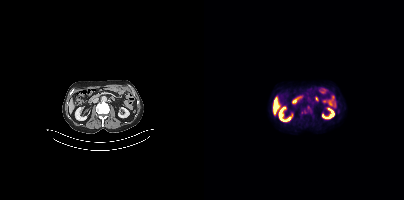
Two-panel axial: CT | PSMA PET, [18F]PSMA-1007 tracer. Slice 182 of 423. Coordinates are pixels of the whole 404×200 image, on the PET (right) panel. Small PSMA-avid focus (2 to 4 PET voxels across) near (center x, center y): (308, 107).